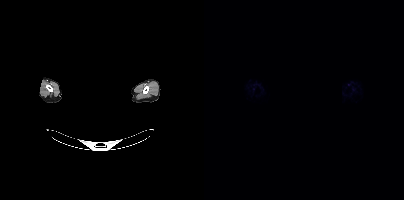
No PSMA-avid tumor lesions on this slice.
Privacy masking over the head, with the pixels inside a rectangle set to black.